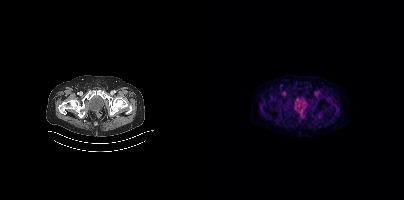
Findings: No tumor lesions annotated on this slice.
Technique: Left: CT. Right: PSMA PET, same axial level, 18F tracer.